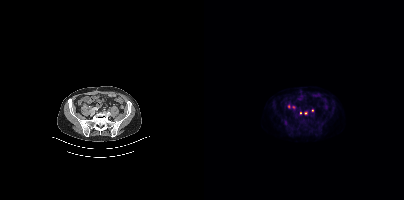
Coordinates are pixels of the whole 404×200 image, on the PET (right) panel. (showing 3 of 4 foci) Small PSMA-avid foci (2 to 4 PET voxels across) near (center x, center y): (312, 110) / (306, 113) / (300, 112).